- Paired axial CT (left) and PSMA PET (right), 18F tracer
- slice 117 of 431
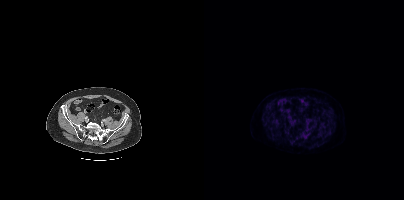
Findings: This slice has no annotated PSMA-avid lesion.